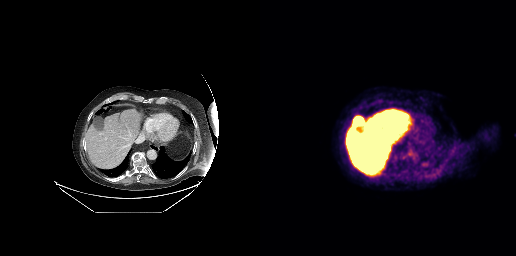
This slice has no annotated PSMA-avid lesion.